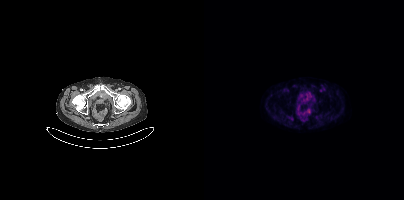
{"image_size":[404,200],"boxes_on":"pet_panel","coord_format":"x0,y0,x1,y1","psma_avid_lesions":false,"modality":"PSMA PET/CT","view":"axial","tracer":"[18F]PSMA-1007"}